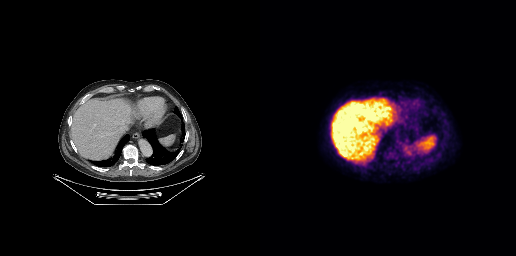
{"modality":"PSMA PET/CT","view":"axial","tracer":"18F","image_size":[516,256],"boxes_on":"pet_panel","coord_format":"x0,y0,x1,y1","psma_avid_lesions":false}